Left: CT. Right: PSMA PET, same axial level, [18F]PSMA-1007 tracer. Acquired on Siemens Biograph mCT Flow 20. Slice 7 of 454. PET matrix 200×200, 4.1 mm in-plane voxel size.
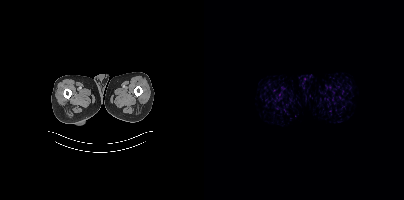
No PSMA-avid tumor lesions on this slice.